Technique: Two-panel axial: CT | PSMA PET, 68Ga tracer. acquired on Siemens Biograph mCT Flow 20.
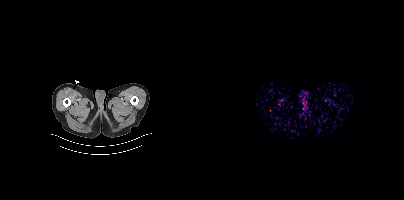
Findings: Negative for PSMA-avid disease on this slice.